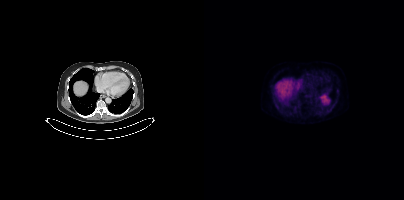
- Left: CT. Right: PSMA PET, same axial level, [68Ga]Ga-PSMA-11 tracer
- acquired on Siemens Biograph mCT Flow 20
- PET matrix 200×200, 4.1 mm in-plane voxel size
Findings: This slice has no annotated PSMA-avid lesion.